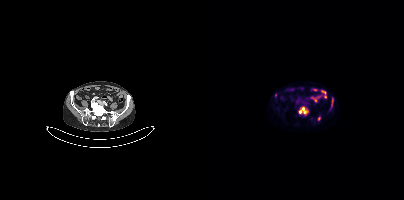
Coordinates are pixels of the whole 404×200 image, on the PET (right) panel. PSMA-avid tumor lesion bounding boxes (x0, y0)-(x1, y1): (299, 107)-(308, 113) / (318, 116)-(320, 120) / (332, 99)-(333, 105). Small PSMA-avid focus (2 to 4 PET voxels across) near (center x, center y): (275, 94).